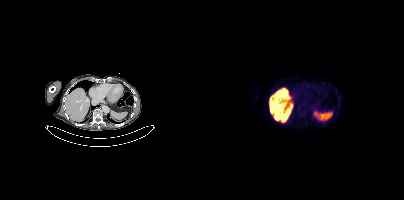
modality: PSMA PET/CT | tracer: [18F]PSMA-1007 | view: axial | PET matrix: 200×200
No PSMA-avid tumor lesions on this slice.